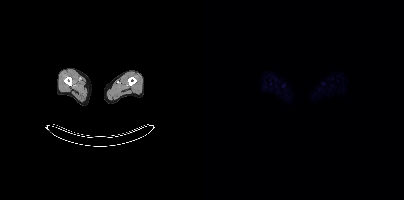
Paired axial CT (left) and PSMA PET (right), 18F tracer. PET matrix 200×200, 4.1 mm in-plane voxel size. No PSMA-avid tumor lesions on this slice.